modality: PSMA PET/CT | tracer: 18F | view: axial
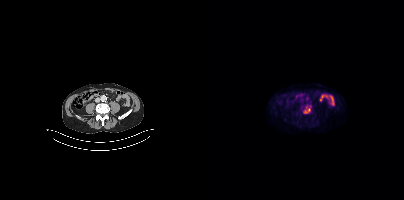
Coordinates are pixels of the whole 404×200 image, on the PET (right) panel. PSMA-avid tumor lesion bounding box (x0, y0)-(x1, y1): (303, 107)-(310, 113).